Two-panel axial: CT | PSMA PET, [68Ga]Ga-PSMA-11 tracer. Acquired on Siemens Biograph 64-4R TruePoint. Slice position z = -750 mm. Facial anatomy redacted by setting a rectangular region of the head to black.
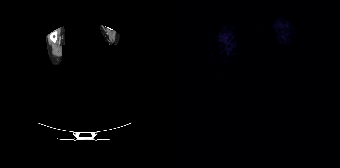
No PSMA-avid tumor lesions on this slice.